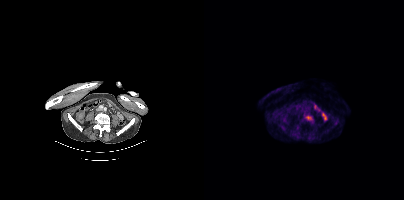
modality: PSMA PET/CT | tracer: 18F | view: axial
Coordinates are pixels of the whole 404×200 image, on the PET (right) panel. (showing 1 of 2 foci) PSMA-avid tumor lesion bounding box (x0,y0,x1,y1): [305,115,312,120].